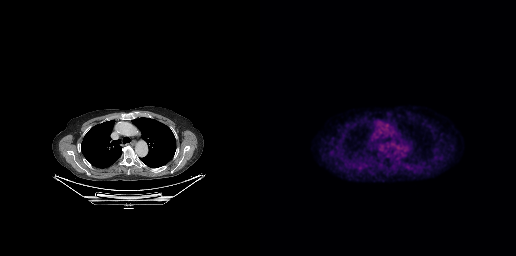
modality: PSMA PET/CT | tracer: [18F]PSMA-1007 | view: axial
This slice has no annotated PSMA-avid lesion.